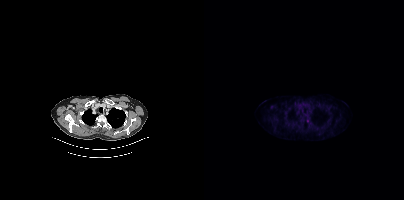
{"image_size":[404,200],"boxes_on":"pet_panel","coord_format":"x0,y0,x1,y1","lesion_bboxes":[],"small_foci_centers":[[308,120]],"modality":"PSMA PET/CT","view":"axial","tracer":"18F"}